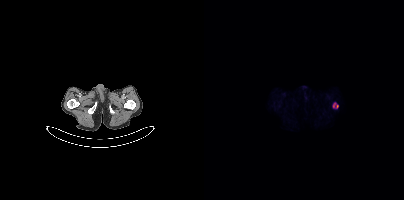
Technique: Left: CT. Right: PSMA PET, same axial level, 18F tracer. acquired on Siemens Biograph mCT Flow 20.
Findings: Coordinates are pixels of the whole 404×200 image, on the PET (right) panel. PSMA-avid tumor lesion bounding box (x0, y0)-(x1, y1): (333, 102)-(338, 108).